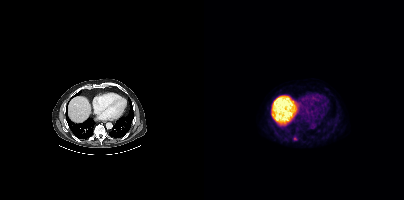
Left: CT. Right: PSMA PET, same axial level, 18F-PSMA tracer. Coordinates are pixels of the whole 404×200 image, on the PET (right) panel. PSMA-avid tumor lesion bounding box (x0,y0,x1,y1): [293,137,297,140].